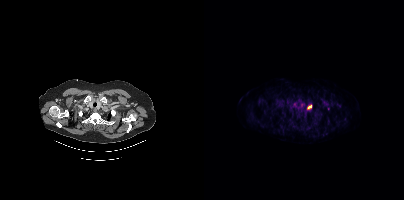
Coordinates are pixels of the whole 404×200 image, on the PET (right) panel. (showing 1 of 2 foci) PSMA-avid tumor lesion bounding box (x0, y0)-(x1, y1): (307, 105)-(311, 109).